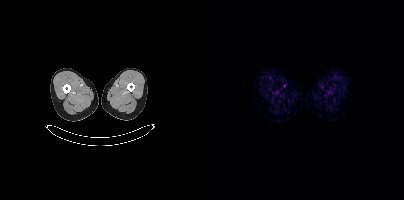
{"image_size":[404,200],"boxes_on":"pet_panel","coord_format":"x0,y0,x1,y1","psma_avid_lesions":false,"modality":"PSMA PET/CT","view":"axial","tracer":"18F-PSMA"}